Two-panel axial: CT | PSMA PET, 18F-PSMA tracer. Slice position z = -151 mm. PET matrix 256×256, 2.7 mm in-plane voxel size.
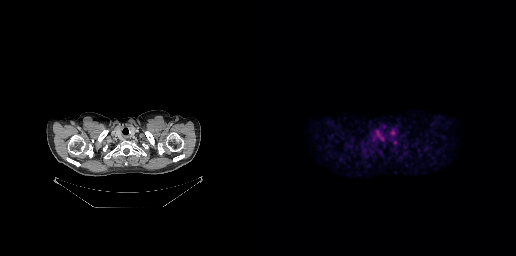
Negative for PSMA-avid disease on this slice.